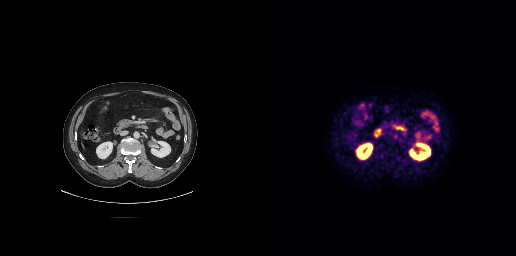
No tumor lesions annotated on this slice. Paired axial CT (left) and PSMA PET (right), 18F tracer.